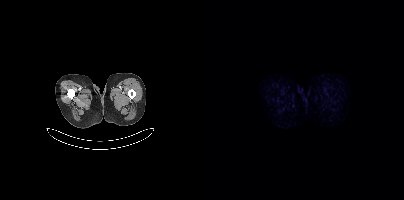
Findings: No PSMA-avid tumor lesions on this slice.
Technique: Paired axial CT (left) and PSMA PET (right), 18F tracer. acquired on Siemens Biograph mCT Flow 20. slice position z = -200 mm. PET matrix 200×200, 4.1 mm in-plane voxel size.